- Paired axial CT (left) and PSMA PET (right), [18F]PSMA-1007 tracer
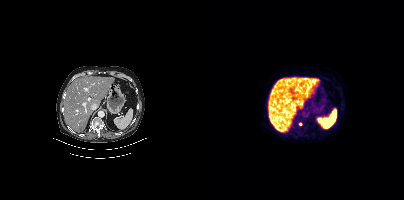
Findings: Coordinates are pixels of the whole 404×200 image, on the PET (right) panel. Small PSMA-avid focus (2 to 4 PET voxels across) near (center x, center y): (300, 123).